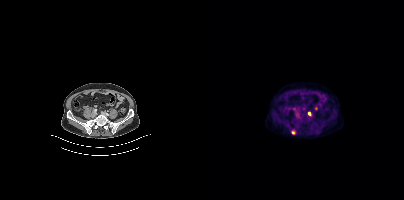
Technique: Two-panel axial: CT | PSMA PET, [18F]PSMA-1007 tracer. acquired on Siemens Biograph mCT Flow 20. slice 117 of 387. PET matrix 200×200, 4.1 mm in-plane voxel size.
Findings: Coordinates are pixels of the whole 404×200 image, on the PET (right) panel. PSMA-avid tumor lesion bounding box (x0, y0)-(x1, y1): (291, 129)-(295, 134). Small PSMA-avid focus (2 to 4 PET voxels across) near (center x, center y): (309, 113).